Technique: Two-panel axial: CT | PSMA PET, 18F tracer. acquired on GE Discovery 690. PET matrix 256×256, 2.7 mm in-plane voxel size.
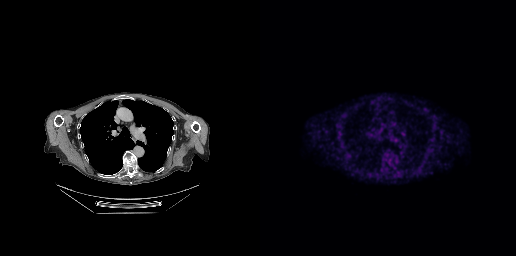
Findings: No tumor lesions annotated on this slice.